- Left: CT. Right: PSMA PET, same axial level, 68Ga tracer
- acquired on GE Discovery 690
- slice position z = -357 mm
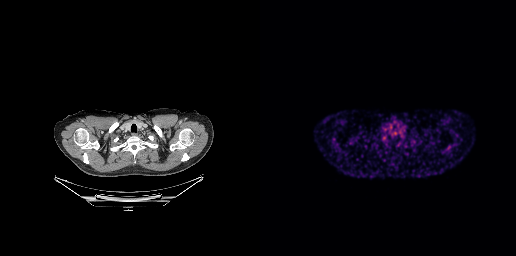
Findings: This slice has no annotated PSMA-avid lesion.